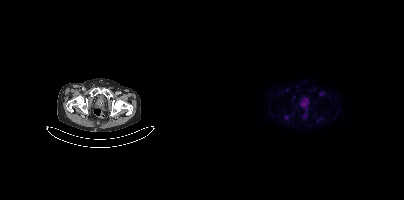
{"modality":"PSMA PET/CT","view":"axial","tracer":"18F","image_size":[404,200],"boxes_on":"pet_panel","coord_format":"x0,y0,x1,y1","psma_avid_lesions":false}